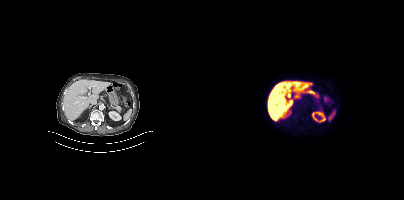
No PSMA-avid tumor lesions on this slice.